modality: PSMA PET/CT | tracer: 68Ga | view: axial
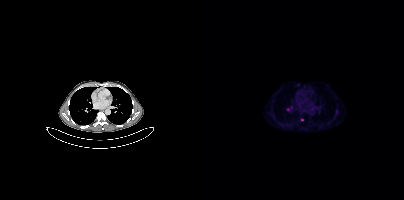
Coordinates are pixels of the whole 404×200 image, on the PET (right) panel. (showing 3 of 4 foci) Small PSMA-avid foci (2 to 4 PET voxels across) near (center x, center y): (287, 109); (298, 84); (301, 119).